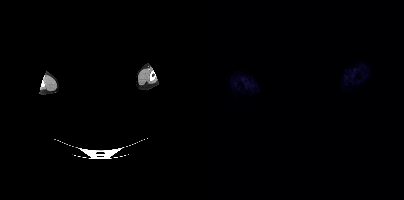
- the head region is masked for de-identification
- Two-panel axial: CT | PSMA PET, 18F-PSMA tracer
- acquired on Siemens Biograph mCT Flow 20
- slice 441 of 452
- PET matrix 200×200, 4.1 mm in-plane voxel size
Findings: No PSMA-avid tumor lesions on this slice.